modality: PSMA PET/CT | tracer: 18F | view: axial
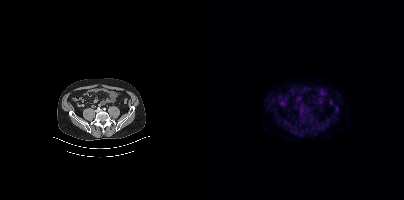
No tumor lesions annotated on this slice.